Technique: Two-panel axial: CT | PSMA PET, 18F-PSMA tracer. slice position z = -930 mm.
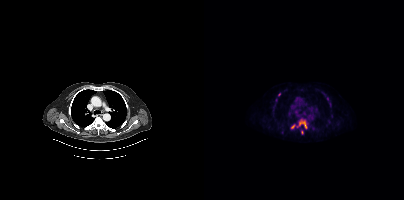
Findings: Coordinates are pixels of the whole 404×200 image, on the PET (right) panel. (showing 6 of 9 foci) PSMA-avid tumor lesion bounding boxes (x1, y1, x2, y2): x1=299 y1=120 x2=303 y2=125; x1=304 y1=122 x2=307 y2=128; x1=291 y1=124 x2=295 y2=128; x1=301 y1=130 x2=303 y2=134. Small PSMA-avid foci (2 to 4 PET voxels across) near (center x, center y): (279, 94); (327, 98).